Technique: Two-panel axial: CT | PSMA PET, [18F]PSMA-1007 tracer.
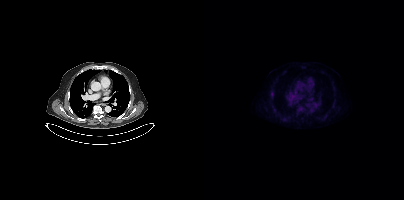
Findings: Coordinates are pixels of the whole 404×200 image, on the PET (right) panel. Small PSMA-avid focus (2 to 4 PET voxels across) near (center x, center y): (271, 93).